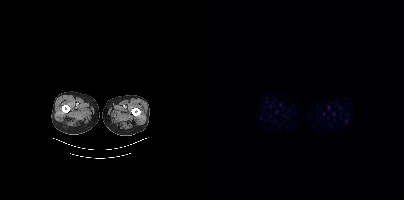
Technique: Two-panel axial: CT | PSMA PET, [18F]PSMA-1007 tracer. PET matrix 200×200, 4.1 mm in-plane voxel size.
Findings: No tumor lesions annotated on this slice.